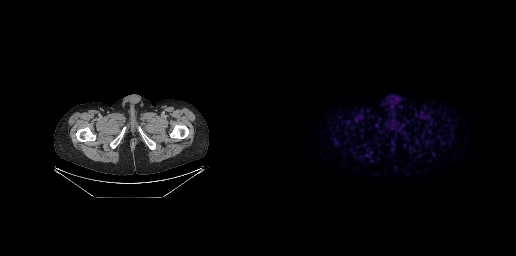
Negative for PSMA-avid disease on this slice.